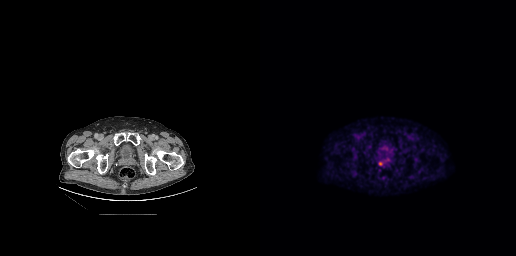
- Two-panel axial: CT | PSMA PET, [18F]PSMA-1007 tracer
- PET matrix 256×256, 2.7 mm in-plane voxel size
Findings: Coordinates are pixels of the whole 516×256 image, on the PET (right) panel. PSMA-avid tumor lesion bounding box (x0,y0,x1,y1): [378,161,383,165].